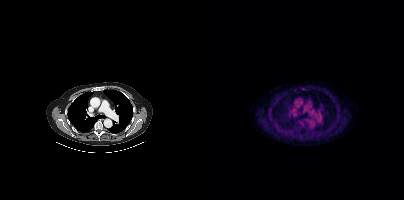
{"modality":"PSMA PET/CT","view":"axial","tracer":"[18F]PSMA-1007","image_size":[404,200],"boxes_on":"pet_panel","coord_format":"x0,y0,x1,y1","lesion_bboxes":[],"small_foci_centers":[[303,88]]}